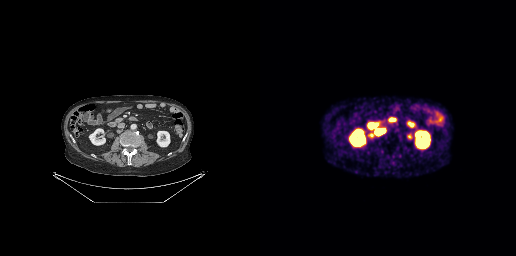
Coordinates are pixels of the whole 516×256 image, on the PET (right) panel. PSMA-avid tumor lesion bounding box (x1, y1, x2, y2): x1=376 y1=130 x2=384 y2=134.